Paired axial CT (left) and PSMA PET (right), [18F]PSMA-1007 tracer. Acquired on Siemens Biograph 64-4R TruePoint. Slice position z = -961 mm.
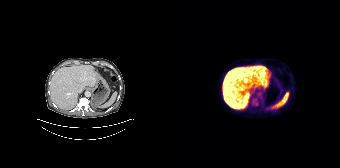
No tumor lesions annotated on this slice.